Left: CT. Right: PSMA PET, same axial level, [18F]PSMA-1007 tracer. Acquired on Siemens Biograph mCT Flow 20. PET matrix 200×200, 4.1 mm in-plane voxel size.
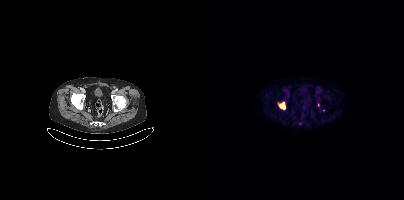
Coordinates are pixels of the whole 404×200 image, on the PET (right) panel. (showing 1 of 4 foci) PSMA-avid tumor lesion bounding box (x1, y1, x2, y2): x1=278 y1=102 x2=285 y2=109.